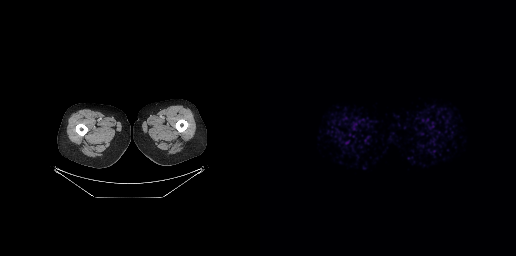
Two-panel axial: CT | PSMA PET, 68Ga-PSMA tracer. Slice 45 of 299. PET matrix 256×256, 2.7 mm in-plane voxel size. No PSMA-avid tumor lesions on this slice.